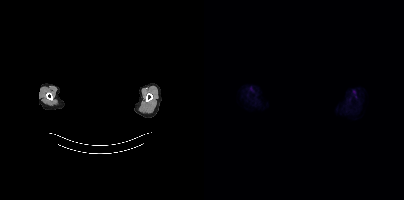
Paired axial CT (left) and PSMA PET (right), 18F-PSMA tracer. Acquired on Siemens Biograph mCT Flow 20. PET matrix 200×200, 4.1 mm in-plane voxel size. A rectangular block over the head has been blanked out for de-identification. No PSMA-avid tumor lesions on this slice.